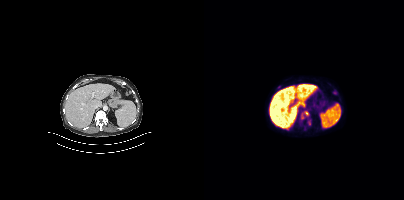
Coordinates are pixels of the whole 404×200 image, on the PET (right) panel. PSMA-avid tumor lesion bounding boxes:
| # | x0 | y0 | x1 | y1 |
|---|---|---|---|---|
| 1 | 302 | 111 | 308 | 118 |
| 2 | 308 | 120 | 310 | 125 |
Small PSMA-avid focus (2 to 4 PET voxels across) near (center x, center y): (279, 87).
Left: CT. Right: PSMA PET, same axial level, 18F tracer.